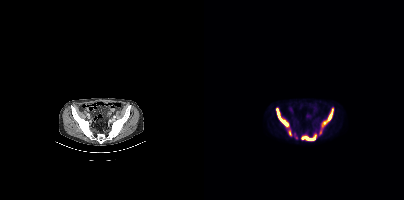
- Paired axial CT (left) and PSMA PET (right), 18F-PSMA tracer
- PET matrix 200×200, 4.1 mm in-plane voxel size
Findings: Coordinates are pixels of the whole 404×200 image, on the PET (right) panel. PSMA-avid tumor lesion bounding boxes (x0, y0)-(x1, y1): (322, 109)-(333, 126); (276, 108)-(288, 127); (303, 137)-(315, 140); (288, 130)-(291, 135); (319, 130)-(322, 134). Small PSMA-avid focus (2 to 4 PET voxels across) near (center x, center y): (315, 135).